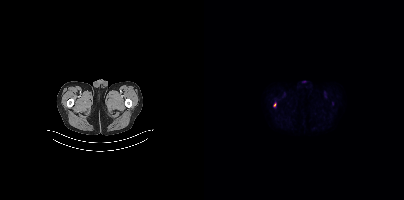
Technique: Paired axial CT (left) and PSMA PET (right), [18F]PSMA-1007 tracer. acquired on Siemens Biograph mCT Flow 20.
Findings: Coordinates are pixels of the whole 404×200 image, on the PET (right) panel. Small PSMA-avid focus (2 to 4 PET voxels across) near (center x, center y): (274, 105).